modality: PSMA PET/CT | tracer: [18F]PSMA-1007 | view: axial | PET matrix: 200×200
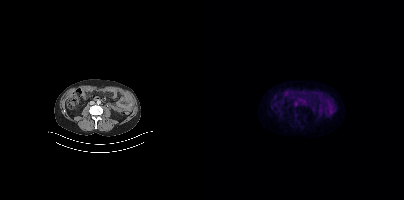
No tumor lesions annotated on this slice.